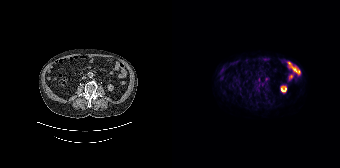
{"modality":"PSMA PET/CT","view":"axial","tracer":"18F","image_size":[340,168],"boxes_on":"pet_panel","coord_format":"x0,y0,x1,y1","lesion_bboxes":[],"small_foci_centers":[[266,79]]}